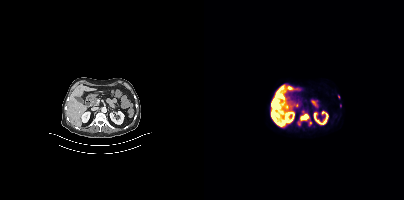
Findings: Coordinates are pixels of the whole 404×200 image, on the PET (right) panel. PSMA-avid tumor lesion bounding boxes (x0,y0,x1,y1): [275,91,284,98], [272,100,277,107], [301,117,306,119]. Small PSMA-avid foci (2 to 4 PET voxels across) near (center x, center y): (288, 87), (338, 96).
Technique: Paired axial CT (left) and PSMA PET (right), [18F]PSMA-1007 tracer.